- Two-panel axial: CT | PSMA PET, 18F tracer
- PET matrix 200×200, 4.1 mm in-plane voxel size
- an anonymization step blacked out a rectangle over the head in this scan
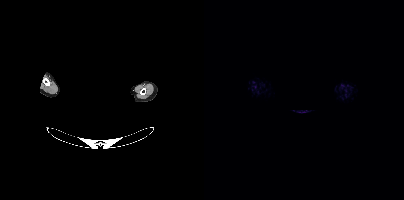
Findings: No PSMA-avid tumor lesions on this slice.